Two-panel axial: CT | PSMA PET, 68Ga-PSMA tracer. Slice position z = -1604 mm. PET matrix 200×200, 4.1 mm in-plane voxel size.
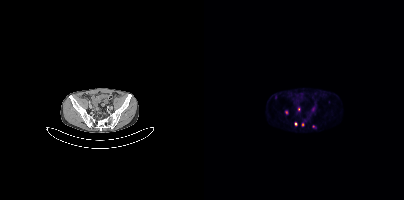
Coordinates are pixels of the whole 404×200 image, on the PET (right) panel. (showing 4 of 5 foci) Small PSMA-avid foci (2 to 4 PET voxels across) near (center x, center y): (302, 124); (298, 109); (295, 124); (286, 112).